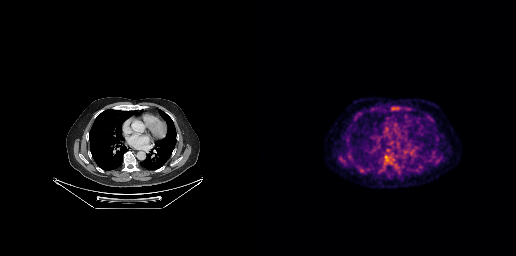
This slice has no annotated PSMA-avid lesion.
modality: PSMA PET/CT | tracer: 18F | view: axial | PET matrix: 256×256